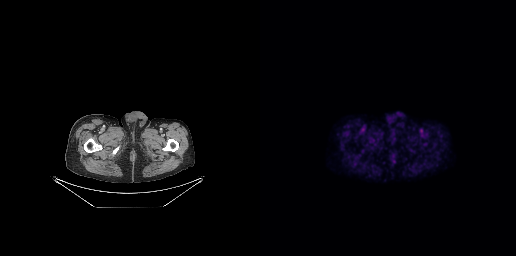
No tumor lesions annotated on this slice.